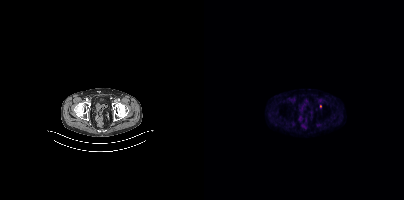
- Two-panel axial: CT | PSMA PET, 18F tracer
- PET matrix 200×200, 4.1 mm in-plane voxel size
Findings: Coordinates are pixels of the whole 404×200 image, on the PET (right) panel. Small PSMA-avid focus (2 to 4 PET voxels across) near (center x, center y): (320, 106).